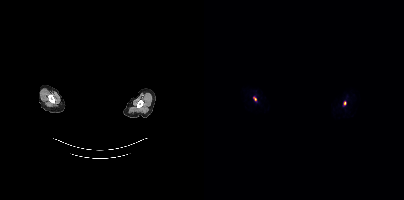
The head region is masked for de-identification.
Coordinates are pixels of the whole 404×200 image, on the PET (right) panel. Small PSMA-avid foci (2 to 4 PET voxels across) near (center x, center y): (344, 103); (255, 99).